Two-panel axial: CT | PSMA PET, 18F tracer. Acquired on Siemens Biograph mCT Flow 20. Slice position z = -1324 mm. PET matrix 200×200, 4.1 mm in-plane voxel size.
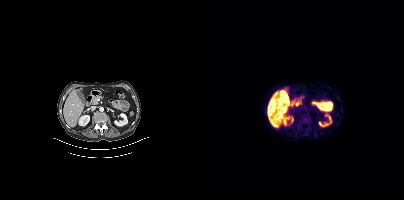
Coordinates are pixels of the whole 404×200 image, on the PET (right) panel. PSMA-avid tumor lesion bounding box (x0,y0,x1,y1): [303,118,309,122].